Two-panel axial: CT | PSMA PET, 68Ga-PSMA tracer.
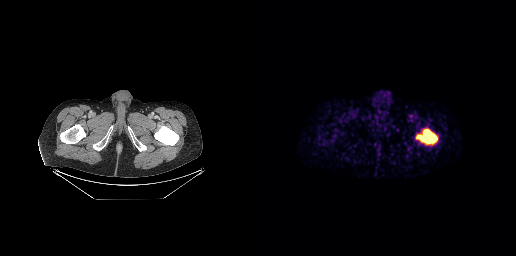
Coordinates are pixels of the whole 516×256 image, on the PET (right) panel. PSMA-avid tumor lesion bounding boxes:
| # | x0 | y0 | x1 | y1 |
|---|---|---|---|---|
| 1 | 416 | 129 | 437 | 144 |